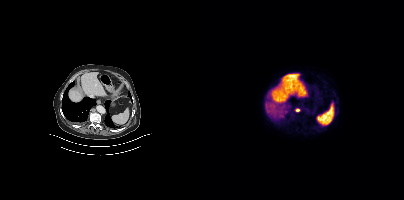
Coordinates are pixels of the whole 404×200 image, on the PET (right) panel. PSMA-avid tumor lesion bounding box (x1, y1, x2, y2): x1=295 y1=109 x2=299 y2=111.